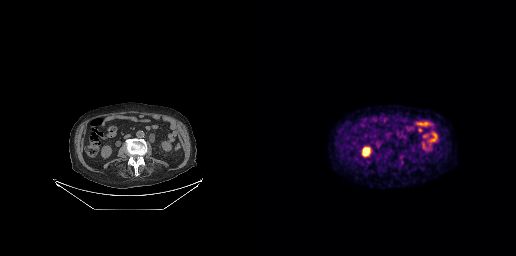
Two-panel axial: CT | PSMA PET, [18F]PSMA-1007 tracer. Acquired on GE Discovery 690. Slice position z = -457 mm. PET matrix 256×256, 2.7 mm in-plane voxel size. Only PSMA-avid lesion pieces thinner than 2 PET voxels on this slice (not listed).